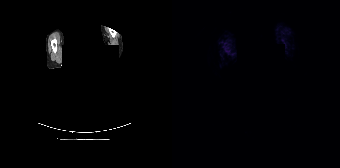
Left: CT. Right: PSMA PET, same axial level, 68Ga-PSMA tracer. Acquired on Siemens Biograph 64-4R TruePoint. PET matrix 168×168, 4.1 mm in-plane voxel size. The head region is masked for de-identification. This slice has no annotated PSMA-avid lesion.